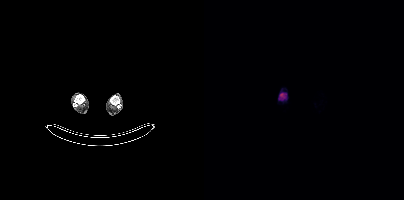
Paired axial CT (left) and PSMA PET (right), 18F-PSMA tracer. Coordinates are pixels of the whole 404×200 image, on the PET (right) panel. PSMA-avid tumor lesion bounding box (x0,y0,x1,y1): [280,93,284,97].